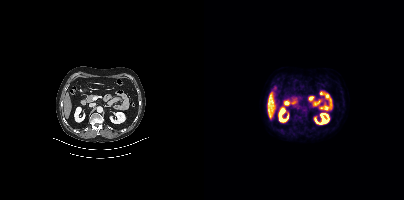
Technique: Paired axial CT (left) and PSMA PET (right), [18F]PSMA-1007 tracer.
Findings: No tumor lesions annotated on this slice.